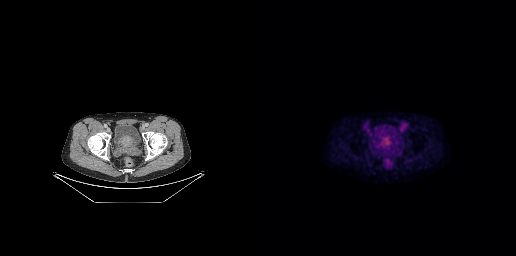
Two-panel axial: CT | PSMA PET, 18F tracer. PET matrix 256×256, 2.7 mm in-plane voxel size.
Coordinates are pixels of the whole 516×256 image, on the PET (right) panel. PSMA-avid tumor lesion bounding boxes (partial; 1 more focus not listed):
| # | x0 | y0 | x1 | y1 |
|---|---|---|---|---|
| 1 | 377 | 134 | 392 | 152 |
Small PSMA-avid focus (2 to 4 PET voxels across) near (center x, center y): (392, 136).